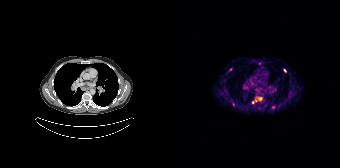
Paired axial CT (left) and PSMA PET (right), 68Ga-PSMA tracer. Slice position z = -1176 mm. Coordinates are pixels of the whole 340×168 image, on the PET (right) panel. (showing 4 of 7 foci) Small PSMA-avid foci (2 to 4 PET voxels across) near (center x, center y): (285, 70) | (260, 98) | (252, 102) | (255, 100).